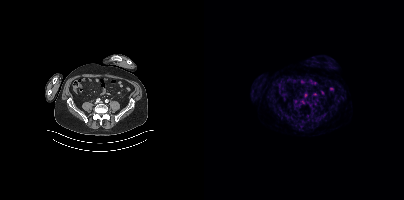
No tumor lesions annotated on this slice.